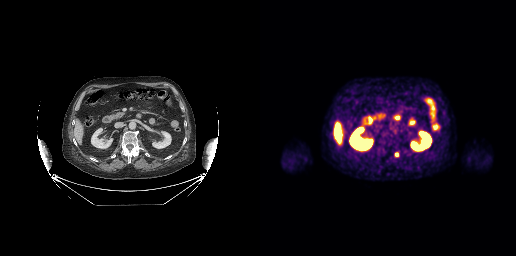
{"modality":"PSMA PET/CT","view":"axial","tracer":"18F-PSMA","image_size":[516,256],"boxes_on":"pet_panel","coord_format":"x0,y0,x1,y1","lesion_bboxes":[[394,152,399,156]]}